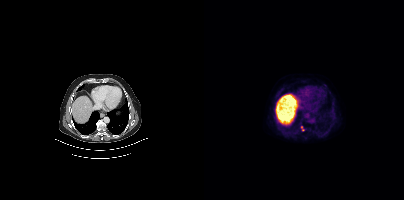
{"image_size":[404,200],"boxes_on":"pet_panel","coord_format":"x0,y0,x1,y1","lesion_bboxes":[],"small_foci_centers":[[303,128]],"modality":"PSMA PET/CT","view":"axial","tracer":"18F"}